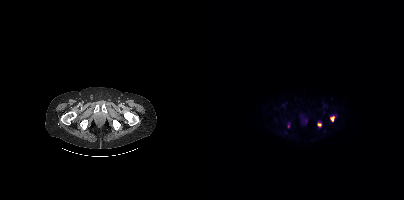
Coordinates are pixels of the whole 404×200 image, on the PET (right) panel. PSMA-avid tumor lesion bounding boxes:
| # | x0 | y0 | x1 | y1 |
|---|---|---|---|---|
| 1 | 330 | 116 | 334 | 121 |
| 2 | 317 | 123 | 321 | 126 |
Paired axial CT (left) and PSMA PET (right), [18F]PSMA-1007 tracer. Slice position z = -1490 mm.